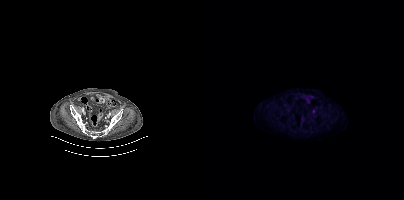
modality: PSMA PET/CT | tracer: 18F-PSMA | view: axial | PET matrix: 200×200
Coordinates are pixels of the whole 404×200 image, on the PET (right) panel. Small PSMA-avid focus (2 to 4 PET voxels across) near (center x, center y): (313, 111).